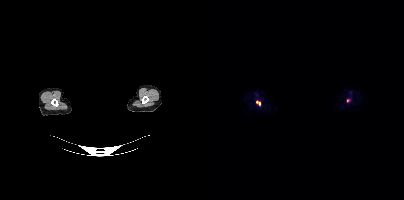
- Left: CT. Right: PSMA PET, same axial level, 18F tracer
- acquired on Siemens Biograph mCT Flow 20
- slice 414 of 444
- the head region is masked for de-identification
Findings: Coordinates are pixels of the whole 404×200 image, on the PET (right) panel. PSMA-avid tumor lesion bounding box (x0,y0,x1,y1): [256,101,260,105]. Small PSMA-avid focus (2 to 4 PET voxels across) near (center x, center y): (347, 100).